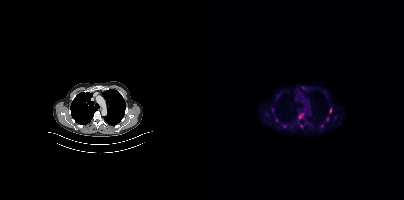
Technique: Two-panel axial: CT | PSMA PET, 18F tracer. acquired on Siemens Biograph mCT Flow 20. PET matrix 200×200, 4.1 mm in-plane voxel size.
Findings: Coordinates are pixels of the whole 404×200 image, on the PET (right) panel. (showing 7 of 8 foci) PSMA-avid tumor lesion bounding boxes (x0,y0,x1,y1): [329,107,332,113] [326,117,329,121]. Small PSMA-avid foci (2 to 4 PET voxels across) near (center x, center y): (321, 125) (272, 109) (276, 120) (334, 117) (309, 123).